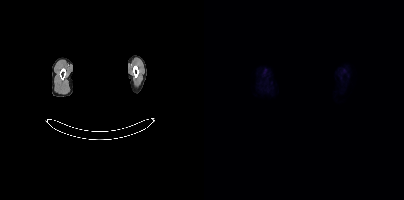
Findings: Negative for PSMA-avid disease on this slice.
- an anonymization step blacked out a rectangle over the head in this scan
- Paired axial CT (left) and PSMA PET (right), 18F tracer
- acquired on Siemens Biograph mCT Flow 20
- slice position z = -848 mm